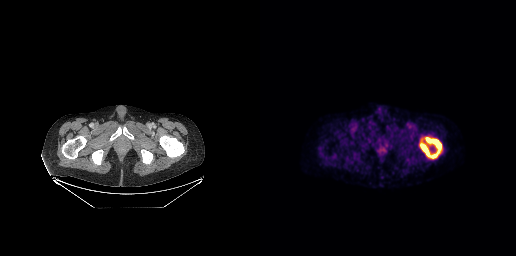
Coordinates are pixels of the whole 516×256 image, on the PET (right) panel. PSMA-avid tumor lesion bounding box (x0,y0,x1,y1): [420,137,441,158].